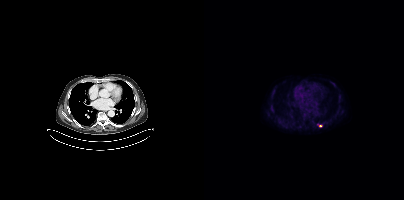
Left: CT. Right: PSMA PET, same axial level, [18F]PSMA-1007 tracer. Acquired on Siemens Biograph mCT Flow 20. Slice position z = -1059 mm.
Coordinates are pixels of the whole 404×200 image, on the PET (right) panel. PSMA-avid tumor lesion bounding boxes:
| # | x0 | y0 | x1 | y1 |
|---|---|---|---|---|
| 1 | 317 | 124 | 321 | 126 |